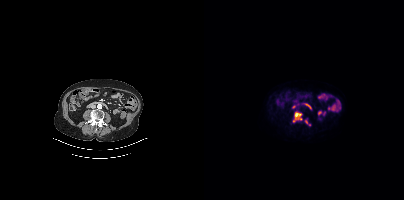
Two-panel axial: CT | PSMA PET, [18F]PSMA-1007 tracer. Acquired on Siemens Biograph mCT Flow 20. Slice 149 of 377.
Coordinates are pixels of the whole 404×200 image, on the PET (right) panel. PSMA-avid tumor lesion bounding boxes:
| # | x0 | y0 | x1 | y1 |
|---|---|---|---|---|
| 1 | 293 | 111 | 302 | 122 |
| 2 | 305 | 120 | 310 | 125 |
Small PSMA-avid focus (2 to 4 PET voxels across) near (center x, center y): (290, 123).